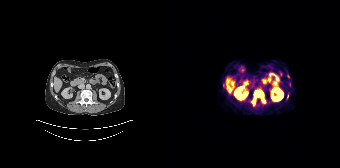
Coordinates are pixels of the whole 340×168 image, on the PET (right) panel. PSMA-avid tumor lesion bounding box (x0,y0,x1,y1): [252,90,265,105]. Small PSMA-avid foci (2 to 4 PET voxels across) near (center x, center y): (287, 95), (228, 93).